de-identification: head region blanked (face removed) | modality: PSMA PET/CT | tracer: 18F | view: axial | PET matrix: 200×200
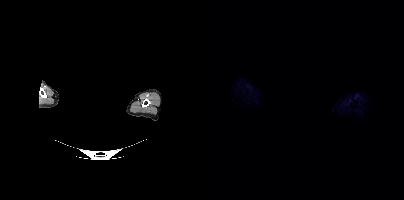
No PSMA-avid tumor lesions on this slice.